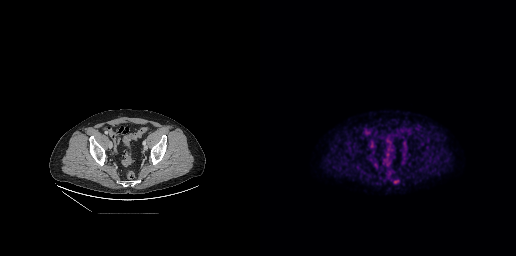
{"image_size":[516,256],"boxes_on":"pet_panel","coord_format":"x0,y0,x1,y1","lesion_bboxes":[[392,179,399,184]],"modality":"PSMA PET/CT","view":"axial","tracer":"18F-PSMA"}